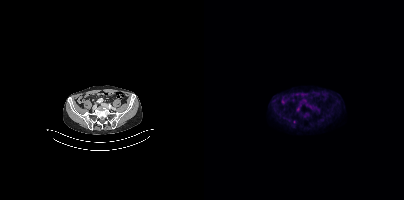
Only PSMA-avid lesion pieces thinner than 2 PET voxels on this slice (not listed).